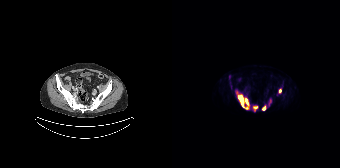
Paired axial CT (left) and PSMA PET (right), [18F]PSMA-1007 tracer. Acquired on Siemens Biograph 64-4R TruePoint.
Coordinates are pixels of the whole 340×168 image, on the PET (right) panel. PSMA-avid tumor lesion bounding boxes (partial; 1 more focus not listed):
| # | x0 | y0 | x1 | y1 |
|---|---|---|---|---|
| 1 | 237 | 92 | 249 | 109 |
| 2 | 262 | 105 | 266 | 110 |
| 3 | 253 | 106 | 257 | 110 |
| 4 | 229 | 75 | 230 | 79 |
Small PSMA-avid focus (2 to 4 PET voxels across) near (center x, center y): (280, 90).